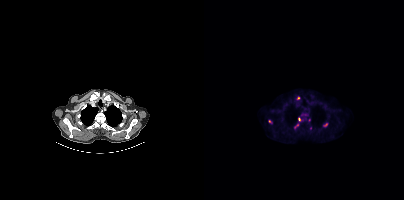
Coordinates are pixels of the whole 404×200 image, on the PET (right) panel. (showing 4 of 9 foci) Small PSMA-avid foci (2 to 4 PET voxels across) near (center x, center y): (298, 98); (299, 119); (270, 121); (297, 124). Two-panel axial: CT | PSMA PET, [18F]PSMA-1007 tracer. Acquired on Siemens Biograph mCT Flow 20. Slice position z = 123 mm.